- Left: CT. Right: PSMA PET, same axial level, 18F-PSMA tracer
- acquired on Siemens Biograph mCT Flow 20
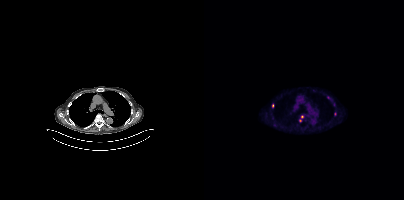
Findings: Coordinates are pixels of the whole 404×200 image, on the PET (right) panel. (showing 4 of 5 foci) Small PSMA-avid foci (2 to 4 PET voxels across) near (center x, center y): (272, 105), (302, 116), (300, 120), (335, 114).